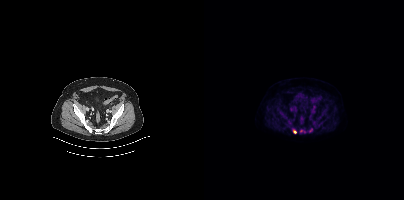
Coordinates are pixels of the whole 404×200 image, on the PET (right) panel. (showing 1 of 3 foci) Small PSMA-avid focus (2 to 4 PET voxels across) near (center x, center y): (294, 131).